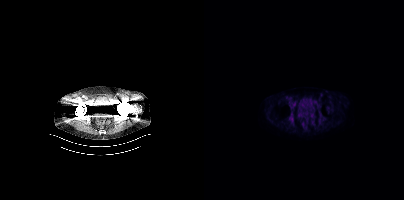
This slice has no annotated PSMA-avid lesion.